Technique: Two-panel axial: CT | PSMA PET, 18F tracer. slice 323 of 403. PET matrix 200×200, 4.1 mm in-plane voxel size.
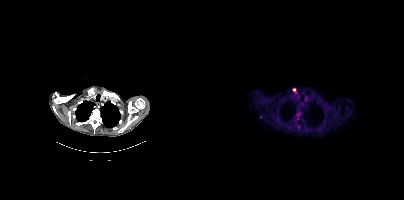
Findings: Coordinates are pixels of the whole 404×200 image, on the PET (right) panel. (showing 2 of 5 foci) Small PSMA-avid foci (2 to 4 PET voxels across) near (center x, center y): (294, 89), (260, 116).